- Paired axial CT (left) and PSMA PET (right), 18F-PSMA tracer
- acquired on Siemens Biograph mCT Flow 20
- slice position z = -953 mm
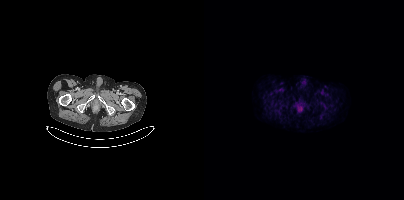
Findings: Negative for PSMA-avid disease on this slice.